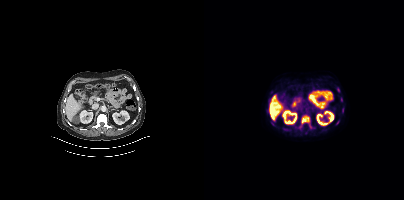
Left: CT. Right: PSMA PET, same axial level, 18F tracer. PET matrix 200×200, 4.1 mm in-plane voxel size.
Coordinates are pixels of the whole 404×200 image, on the PET (right) panel. PSMA-avid tumor lesion bounding boxes (partial; 3 more foci not listed):
| # | x0 | y0 | x1 | y1 |
|---|---|---|---|---|
| 1 | 301 | 115 | 310 | 124 |
| 2 | 342 | 108 | 343 | 112 |
Small PSMA-avid foci (2 to 4 PET voxels across) near (center x, center y): (337, 122); (338, 90).